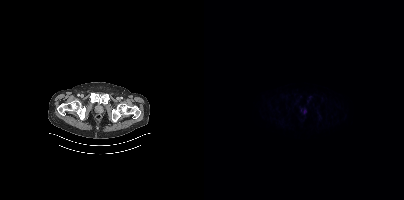
Paired axial CT (left) and PSMA PET (right), 18F tracer. Acquired on Siemens Biograph mCT Flow 20. Slice position z = -998 mm. PET matrix 200×200, 4.1 mm in-plane voxel size. Negative for PSMA-avid disease on this slice.